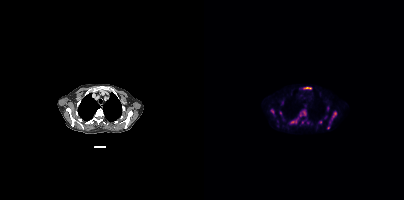
Coordinates are pixels of the whole 404×200 image, on the PET (right) panel. PSMA-avid tumor lesion bounding boxes (x1, y1, x2, y2): x1=289 y1=117 x2=298 y2=123; x1=332 y1=111 x2=336 y2=119; x1=303 y1=87 x2=311 y2=89; x1=299 y1=111 x2=305 y2=116; x1=271 y1=109 x2=274 y2=113. Small PSMA-avid foci (2 to 4 PET voxels across) near (center x, center y): (328, 107); (320, 122); (302, 122); (280, 113); (328, 127); (307, 122).